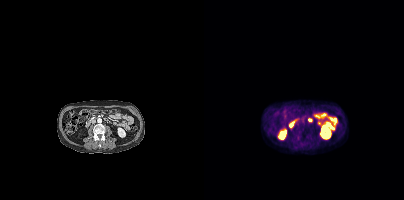
modality: PSMA PET/CT | tracer: [18F]PSMA-1007 | view: axial
No tumor lesions annotated on this slice.